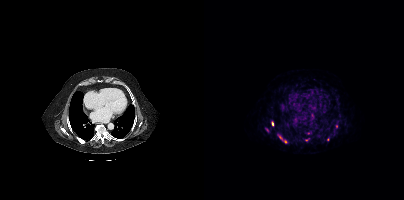
Findings: Coordinates are pixels of the whole 404×200 image, on the PET (right) panel. (showing 4 of 6 foci) Small PSMA-avid foci (2 to 4 PET voxels across) near (center x, center y): (280, 137); (285, 141); (327, 139); (272, 124).
- Paired axial CT (left) and PSMA PET (right), 68Ga-PSMA tracer